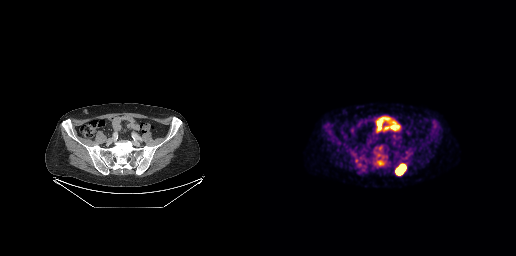
- Two-panel axial: CT | PSMA PET, [18F]PSMA-1007 tracer
- slice 177 of 371
- PET matrix 256×256, 2.7 mm in-plane voxel size
Findings: Coordinates are pixels of the whole 516×256 image, on the PET (right) panel. PSMA-avid tumor lesion bounding box (x1, y1, x2, y2): x1=395 y1=164 x2=406 y2=175. Small PSMA-avid focus (2 to 4 PET voxels across) near (center x, center y): (380, 163).